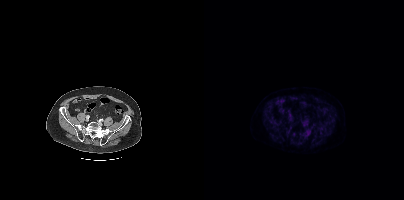
Negative for PSMA-avid disease on this slice.